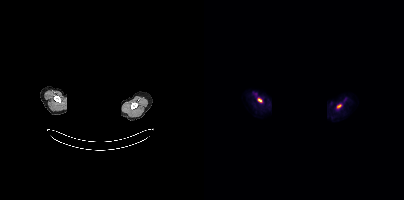
{"modality":"PSMA PET/CT","view":"axial","tracer":"18F","image_size":[404,200],"boxes_on":"pet_panel","coord_format":"x0,y0,x1,y1","lesion_bboxes":[[258,98,261,102]],"small_foci_centers":[[338,106]],"deidentification":"head region blanked (face removed)"}